Two-panel axial: CT | PSMA PET, 68Ga tracer. Acquired on GE Discovery 690. Slice position z = -692 mm. PET matrix 256×256, 2.7 mm in-plane voxel size.
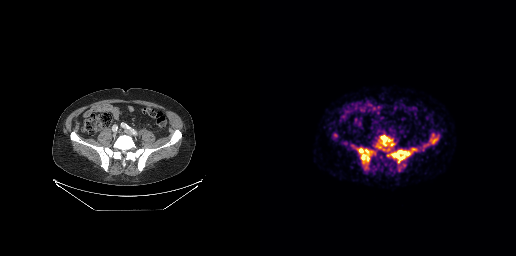
Coordinates are pixels of the whole 516×256 image, on the PET (right) panel. PSMA-avid tumor lesion bounding boxes (partial; 5 more foci not listed):
| # | x0 | y0 | x1 | y1 |
|---|---|---|---|---|
| 1 | 387 | 149 | 410 | 162 |
| 2 | 358 | 148 | 369 | 161 |
| 3 | 380 | 135 | 394 | 146 |
Small PSMA-avid focus (2 to 4 PET voxels across) near (center x, center y): (413, 149).